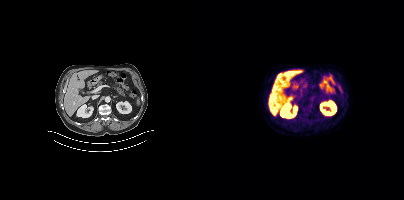
{"modality":"PSMA PET/CT","view":"axial","tracer":"18F-PSMA","image_size":[404,200],"boxes_on":"pet_panel","coord_format":"x0,y0,x1,y1","psma_avid_lesions":false}